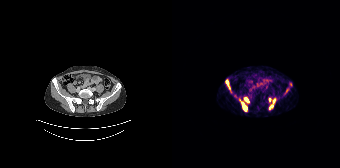
{"image_size":[340,168],"boxes_on":"pet_panel","coord_format":"x0,y0,x1,y1","partial":true,"lesion_bboxes":[[268,98,276,109],[240,101,247,111],[244,97,249,102],[226,80,228,85]],"small_foci_centers":[[286,90]],"modality":"PSMA PET/CT","view":"axial","tracer":"68Ga"}